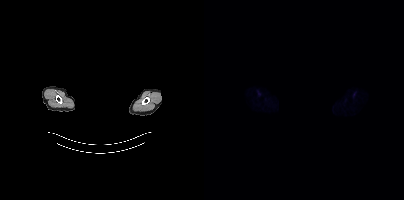
Negative for PSMA-avid disease on this slice.
deidentification: rectangular block over head set to black | modality: PSMA PET/CT | tracer: 18F-PSMA | view: axial | PET matrix: 200×200